modality: PSMA PET/CT | tracer: 18F-PSMA | view: axial | PET matrix: 200×200
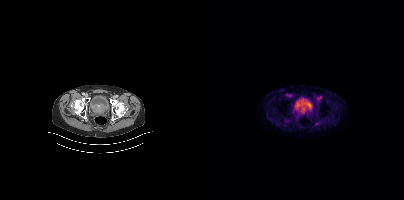
Coordinates are pixels of the whole 404×200 image, on the PET (right) panel. PSMA-avid tumor lesion bounding box (x1, y1, x2, y2): x1=298 y1=104 x2=309 y2=115.